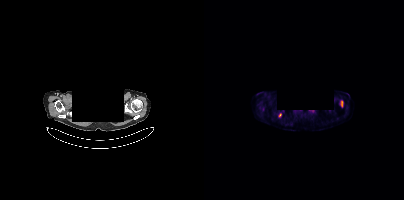
{"modality":"PSMA PET/CT","view":"axial","tracer":"18F-PSMA","image_size":[404,200],"boxes_on":"pet_panel","coord_format":"x0,y0,x1,y1","redaction":"head region blanked (face removed)","lesion_bboxes":[[341,101,342,106]],"small_foci_centers":[[280,114]]}